Left: CT. Right: PSMA PET, same axial level, 18F-PSMA tracer. Slice position z = -880 mm.
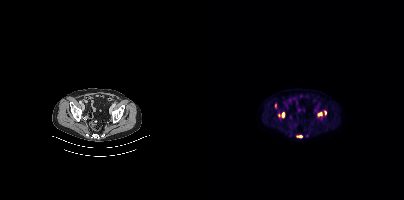
Coordinates are pixels of the whole 404×200 image, on the PET (right) panel. PSMA-avid tumor lesion bounding boxes:
| # | x0 | y0 | x1 | y1 |
|---|---|---|---|---|
| 1 | 318 | 112 | 322 | 116 |
| 2 | 281 | 112 | 284 | 117 |
| 3 | 296 | 135 | 302 | 137 |
| 4 | 324 | 111 | 326 | 115 |
Small PSMA-avid foci (2 to 4 PET voxels across) near (center x, center y): (278, 115); (275, 105).